Two-panel axial: CT | PSMA PET, 68Ga tracer. Acquired on GE Discovery 690.
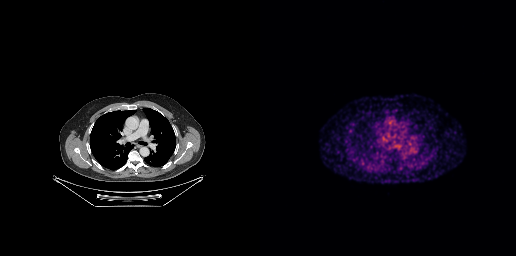
This slice has no annotated PSMA-avid lesion.